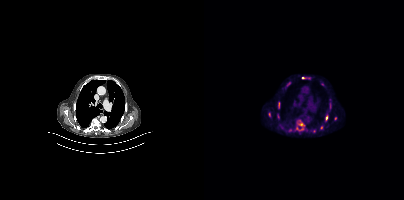
Coordinates are pixels of the whole 404×200 image, on the PET (right) panel. (showing 11 of 13 foci) PSMA-avid tumor lesion bounding boxes (x1, y1, x2, y2): x1=294 y1=119 x2=305 y2=131 | x1=286 y1=81 x2=291 y2=87 | x1=268 y1=112 x2=271 y2=117 | x1=325 y1=114 x2=328 y2=120 | x1=302 y1=77 x2=306 y2=78 | x1=278 y1=102 x2=279 y2=107 | x1=330 y1=104 x2=331 y2=108. Small PSMA-avid foci (2 to 4 PET voxels across) near (center x, center y): (281, 126) | (321, 127) | (290, 130) | (335, 118).